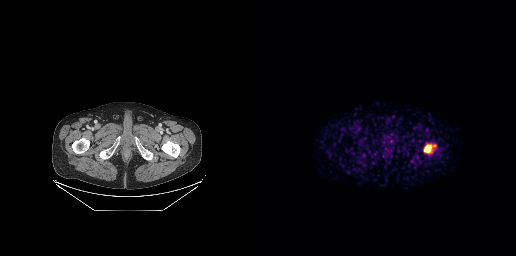
Two-panel axial: CT | PSMA PET, 68Ga tracer. Coordinates are pixels of the whole 516×256 image, on the PET (right) panel. PSMA-avid tumor lesion bounding box (x1, y1, x2, y2): x1=424 y1=145 x2=431 y2=152. Small PSMA-avid focus (2 to 4 PET voxels across) near (center x, center y): (434, 145).